modality: PSMA PET/CT | tracer: 18F | view: axial
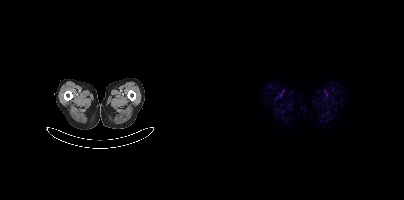
No PSMA-avid tumor lesions on this slice.